Technique: Paired axial CT (left) and PSMA PET (right), 18F-PSMA tracer. acquired on Siemens Biograph mCT Flow 20. PET matrix 200×200, 4.1 mm in-plane voxel size.
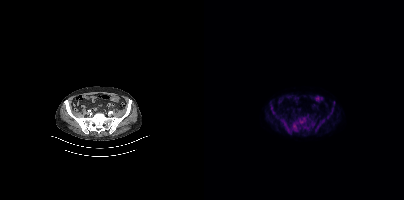
Findings: Coordinates are pixels of the whole 404×200 image, on the PET (right) panel. PSMA-avid tumor lesion bounding boxes (x0, y0)-(x1, y1): (280, 115)-(310, 132) / (315, 119)-(324, 131) / (311, 121)-(315, 126) / (271, 107)-(274, 114) / (330, 110)-(332, 114). Small PSMA-avid focus (2 to 4 PET voxels across) near (center x, center y): (328, 117).